modality: PSMA PET/CT | tracer: 18F-PSMA | view: axial | redaction: head region blacked out before release
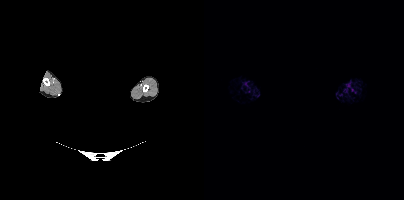
This slice has no annotated PSMA-avid lesion.